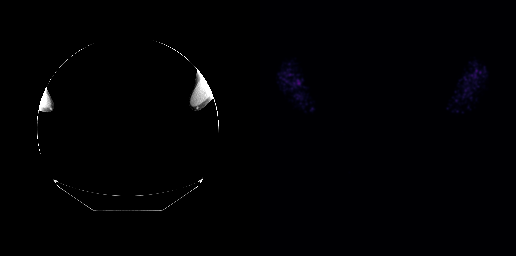
{"modality":"PSMA PET/CT","view":"axial","tracer":"[18F]PSMA-1007","image_size":[516,256],"boxes_on":"pet_panel","coord_format":"x0,y0,x1,y1","psma_avid_lesions":false,"deidentification":"head region blacked out before release"}